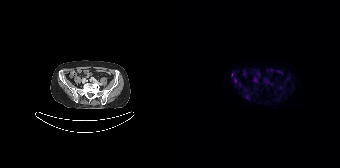
Coordinates are pixels of the whole 340×168 image, on the PET (right) panel. (showing 1 of 2 foci) Small PSMA-avid focus (2 to 4 PET voxels across) near (center x, center y): (231, 74).